modality: PSMA PET/CT | tracer: 18F-PSMA | view: axial
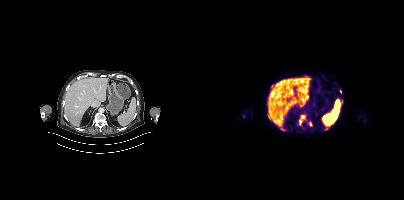
Coordinates are pixels of the whole 404×200 image, on the PET (right) panel. (showing 7 of 8 foci) PSMA-avid tumor lesion bounding boxes (x1, y1, x2, y2): x1=340 y1=99 x2=343 y2=104 / x1=309 y1=122 x2=312 y2=126 / x1=281 y1=128 x2=285 y2=130. Small PSMA-avid foci (2 to 4 PET voxels across) near (center x, center y): (326, 128) / (303, 116) / (300, 121) / (340, 91).